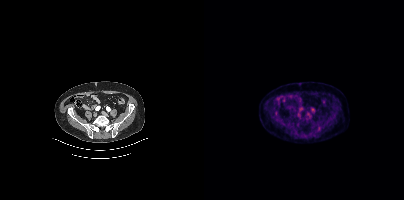
Findings: Coordinates are pixels of the whole 404×200 image, on the PET (right) panel. Small PSMA-avid focus (2 to 4 PET voxels across) near (center x, center y): (276, 113).
- Paired axial CT (left) and PSMA PET (right), 18F tracer
- acquired on Siemens Biograph mCT Flow 20
- slice 118 of 409